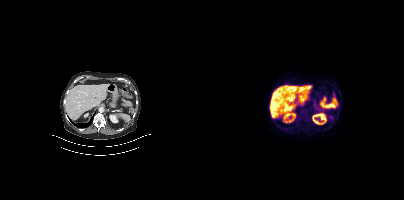
This slice has no annotated PSMA-avid lesion. Two-panel axial: CT | PSMA PET, 18F tracer. Slice position z = -642 mm.